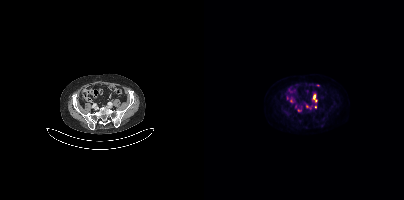
Coordinates are pixels of the whole 404×200 image, on the PET (right) panel. (showing 3 of 4 foci) PSMA-avid tumor lesion bounding box (x0,y0,x1,y1): [313,94,317,101]. Small PSMA-avid foci (2 to 4 PET voxels across) near (center x, center y): (298, 110) (315, 106).
modality: PSMA PET/CT | tracer: [18F]PSMA-1007 | view: axial | PET matrix: 200×200